Technique: Two-panel axial: CT | PSMA PET, [68Ga]Ga-PSMA-11 tracer. acquired on Siemens Biograph mCT Flow 20. PET matrix 200×200, 4.1 mm in-plane voxel size.
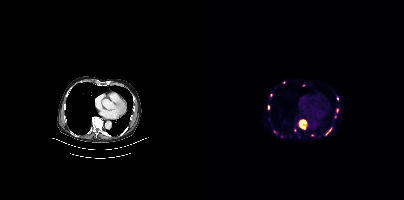
Findings: Coordinates are pixels of the whole 404×200 image, on the PET (right) panel. (showing 8 of 12 foci) PSMA-avid tumor lesion bounding boxes (x0,y0,x1,y1): [299,120,306,128]; [325,128,331,135]. Small PSMA-avid foci (2 to 4 PET voxels across) near (center x, center y): (268, 106); (294, 130); (337, 110); (312, 134); (303, 85); (337, 98).